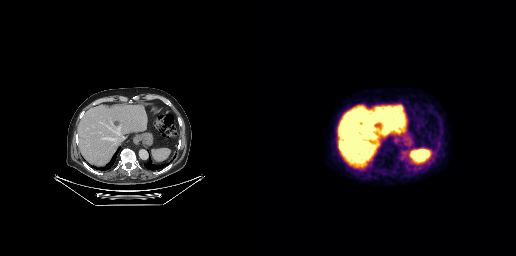
Technique: Left: CT. Right: PSMA PET, same axial level, 18F tracer. PET matrix 256×256, 2.7 mm in-plane voxel size.
Findings: No PSMA-avid tumor lesions on this slice.